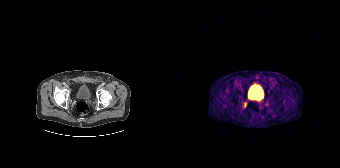
{"modality":"PSMA PET/CT","view":"axial","tracer":"[68Ga]Ga-PSMA-11","image_size":[340,168],"boxes_on":"pet_panel","coord_format":"x0,y0,x1,y1","lesion_bboxes":[[244,102,246,107]]}